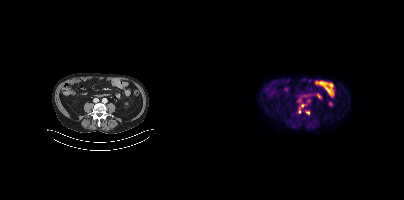
Findings: Coordinates are pixels of the whole 404×200 image, on the PET (right) panel. PSMA-avid tumor lesion bounding box (x0,y0,x1,y1): [298,104,304,113]. Small PSMA-avid focus (2 to 4 PET voxels across) near (center x, center y): (307, 112).
- Left: CT. Right: PSMA PET, same axial level, 18F-PSMA tracer